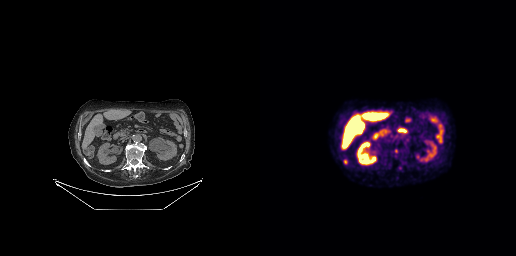
{"modality":"PSMA PET/CT","view":"axial","tracer":"18F","image_size":[516,256],"boxes_on":"pet_panel","coord_format":"x0,y0,x1,y1","lesion_bboxes":[[343,159,347,164]],"small_foci_centers":[[396,151]]}